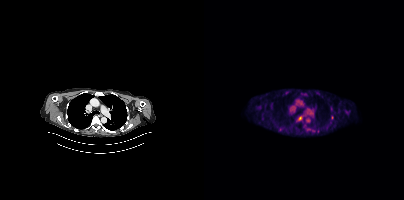
- Paired axial CT (left) and PSMA PET (right), [18F]PSMA-1007 tracer
- acquired on Siemens Biograph mCT Flow 20
- PET matrix 200×200, 4.1 mm in-plane voxel size
Findings: Coordinates are pixels of the whole 404×200 image, on the PET (right) panel. PSMA-avid tumor lesion bounding box (x1, y1, x2, y2): x1=298 y1=117 x2=302 y2=120. Small PSMA-avid foci (2 to 4 PET voxels across) near (center x, center y): (286, 93); (332, 117).